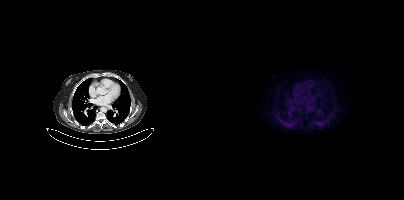
No PSMA-avid tumor lesions on this slice. Two-panel axial: CT | PSMA PET, [18F]PSMA-1007 tracer.